Left: CT. Right: PSMA PET, same axial level, 18F tracer. Acquired on GE Discovery 690.
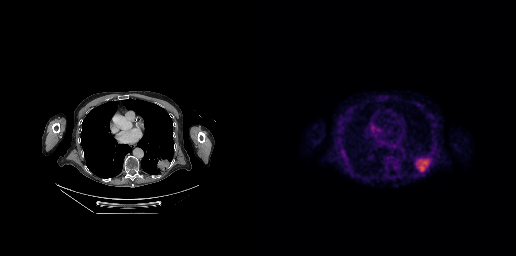
Coordinates are pixels of the whole 516×256 image, on the PET (right) panel. PSMA-avid tumor lesion bounding boxes:
| # | x0 | y0 | x1 | y1 |
|---|---|---|---|---|
| 1 | 416 | 158 | 429 | 171 |